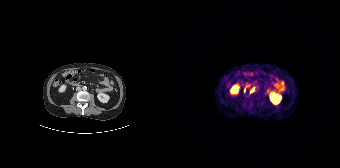
Coordinates are pixels of the whole 340×168 image, on the PET (right) panel. (showing 1 of 2 foci) PSMA-avid tumor lesion bounding box (x0, y0)-(x1, y1): (250, 88)-(254, 92).